Left: CT. Right: PSMA PET, same axial level, 18F tracer. Acquired on Siemens Biograph mCT Flow 20.
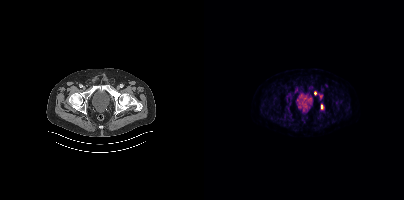
Coordinates are pixels of the whole 404×200 image, on the PET (right) panel. PSMA-avid tumor lesion bounding boxes (x0, y0)-(x1, y1): (321, 104)-(323, 109); (319, 94)-(322, 98). Small PSMA-avid focus (2 to 4 PET voxels across) near (center x, center y): (315, 93).